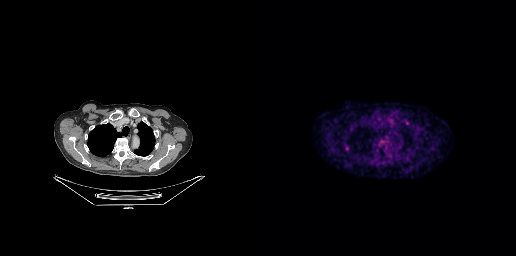
{"modality":"PSMA PET/CT","view":"axial","tracer":"[18F]PSMA-1007","image_size":[516,256],"boxes_on":"pet_panel","coord_format":"x0,y0,x1,y1","partial":true,"lesion_bboxes":[],"small_foci_centers":[[346,148]]}